Paired axial CT (left) and PSMA PET (right), [18F]PSMA-1007 tracer. PET matrix 200×200, 4.1 mm in-plane voxel size.
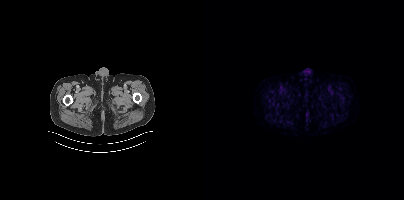
Negative for PSMA-avid disease on this slice.